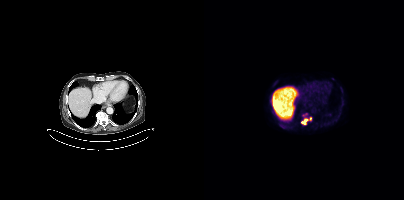
- Two-panel axial: CT | PSMA PET, 18F-PSMA tracer
- PET matrix 200×200, 4.1 mm in-plane voxel size
Findings: Coordinates are pixels of the whole 404×200 image, on the PET (right) panel. PSMA-avid tumor lesion bounding box (x0,y0,x1,y1): [302,117,311,124]. Small PSMA-avid foci (2 to 4 PET voxels across) near (center x, center y): (304, 115); (281, 125); (332, 78).